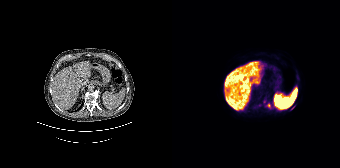
Coordinates are pixels of the whole 340×168 image, on the PET (right) panel. Small PSMA-avid foci (2 to 4 PET voxels across) near (center x, center y): (268, 105) | (259, 105) | (292, 107).
modality: PSMA PET/CT | tracer: [18F]PSMA-1007 | view: axial | PET matrix: 168×168